Paired axial CT (left) and PSMA PET (right), [18F]PSMA-1007 tracer. Slice position z = -193 mm.
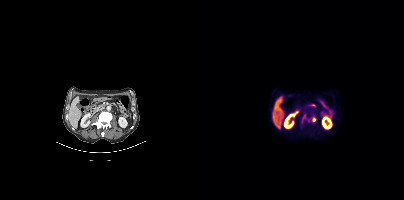
Coordinates are pixels of the whole 404×200 image, on the PET (right) panel. PSMA-avid tumor lesion bounding boxes (partial; 1 more focus not listed):
| # | x0 | y0 | x1 | y1 |
|---|---|---|---|---|
| 1 | 302 | 114 | 306 | 122 |
| 2 | 312 | 117 | 315 | 121 |